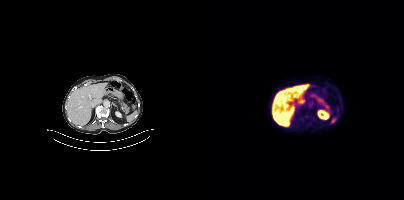
This slice has no annotated PSMA-avid lesion. Two-panel axial: CT | PSMA PET, [18F]PSMA-1007 tracer. Acquired on Siemens Biograph mCT Flow 20. PET matrix 200×200, 4.1 mm in-plane voxel size.